modality: PSMA PET/CT | tracer: [18F]PSMA-1007 | view: axial
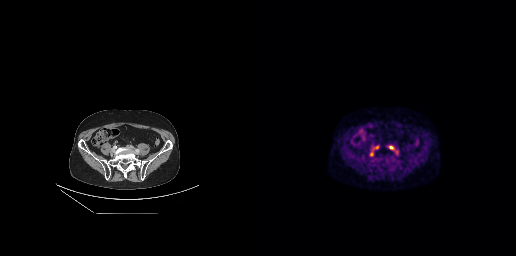
Coordinates are pixels of the whole 516×256 image, on the PET (right) panel. (showing 2 of 3 foci) PSMA-avid tumor lesion bounding box (x0,y0,x1,y1): [389,146,393,148]. Small PSMA-avid focus (2 to 4 PET voxels across) near (center x, center y): (371, 154).